The head region is masked for de-identification. Paired axial CT (left) and PSMA PET (right), 18F-PSMA tracer. Slice position z = -224 mm. PET matrix 256×256, 2.7 mm in-plane voxel size.
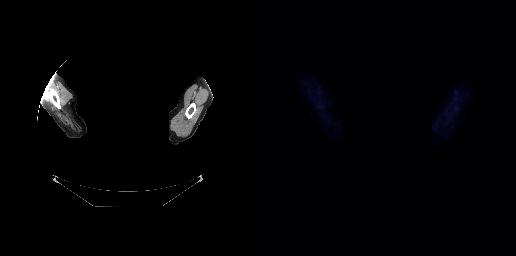
Negative for PSMA-avid disease on this slice.